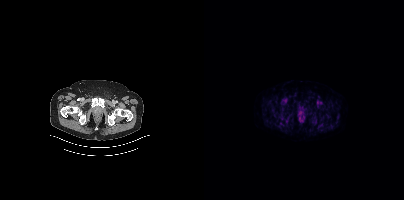
{"modality":"PSMA PET/CT","view":"axial","tracer":"[18F]PSMA-1007","image_size":[404,200],"boxes_on":"pet_panel","coord_format":"x0,y0,x1,y1","psma_avid_lesions":false}